Technique: Paired axial CT (left) and PSMA PET (right), [18F]PSMA-1007 tracer. PET matrix 200×200, 4.1 mm in-plane voxel size.
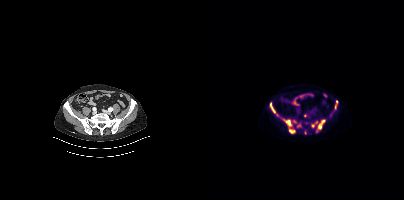
Findings: Coordinates are pixels of the whole 404×200 image, on the PET (right) panel. (showing 8 of 11 foci) PSMA-avid tumor lesion bounding boxes (x0, y0)-(x1, y1): (283, 119)-(297, 133) / (316, 120)-(324, 132) / (270, 102)-(275, 113) / (296, 124)-(302, 128). Small PSMA-avid foci (2 to 4 PET voxels across) near (center x, center y): (312, 125) / (335, 107) / (336, 101) / (304, 115).